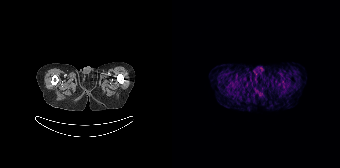
Findings: This slice has no annotated PSMA-avid lesion.
Technique: Left: CT. Right: PSMA PET, same axial level, 68Ga tracer.